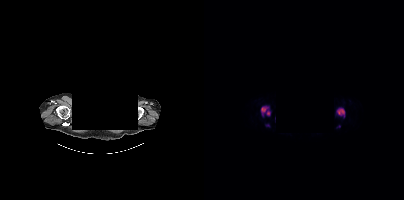
The face region was removed for patient privacy by blanking a rectangle over the head. Paired axial CT (left) and PSMA PET (right), [18F]PSMA-1007 tracer. Slice 364 of 423.
Coordinates are pixels of the whole 404×200 image, on the PET (right) panel. PSMA-avid tumor lesion bounding boxes:
| # | x0 | y0 | x1 | y1 |
|---|---|---|---|---|
| 1 | 260 | 105 | 271 | 117 |
| 2 | 336 | 107 | 345 | 117 |
Small PSMA-avid foci (2 to 4 PET voxels across) near (center x, center y): (267, 125); (339, 126).